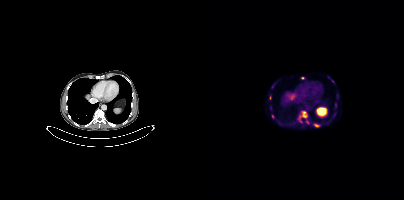
{"modality":"PSMA PET/CT","view":"axial","tracer":"[18F]PSMA-1007","image_size":[404,200],"boxes_on":"pet_panel","coord_format":"x0,y0,x1,y1","partial":true,"lesion_bboxes":[[298,111,307,122],[314,124,319,126]],"small_foci_centers":[[302,78],[307,122],[332,81]]}